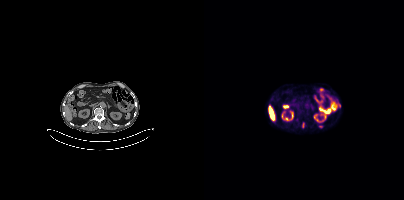
- Paired axial CT (left) and PSMA PET (right), 18F-PSMA tracer
Findings: Coordinates are pixels of the whole 404×200 image, on the PET (right) panel. (showing 3 of 4 foci) PSMA-avid tumor lesion bounding box (x0, y0)-(x1, y1): (302, 123)-(304, 127). Small PSMA-avid foci (2 to 4 PET voxels across) near (center x, center y): (320, 126) / (339, 103).